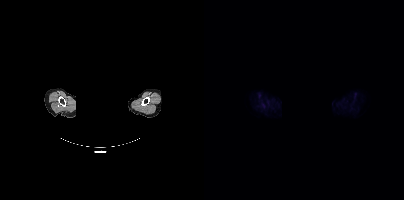
No PSMA-avid tumor lesions on this slice. The face region was removed for patient privacy by blanking a rectangle over the head. Two-panel axial: CT | PSMA PET, [18F]PSMA-1007 tracer. Slice position z = -213 mm.